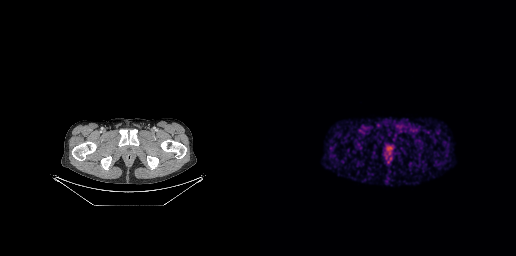
Left: CT. Right: PSMA PET, same axial level, [68Ga]Ga-PSMA-11 tracer. Acquired on GE Discovery 690. Slice position z = -947 mm. Coordinates are pixels of the whole 516×256 image, on the PET (right) panel. Small PSMA-avid focus (2 to 4 PET voxels across) near (center x, center y): (389, 149).